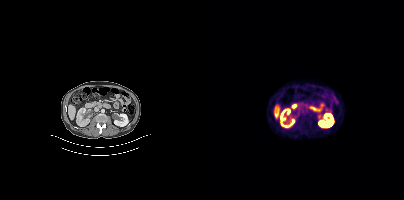
{"image_size":[404,200],"boxes_on":"pet_panel","coord_format":"x0,y0,x1,y1","psma_avid_lesions":false,"modality":"PSMA PET/CT","view":"axial","tracer":"18F"}